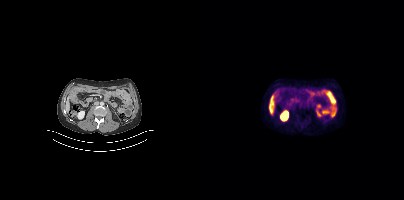
Technique: Paired axial CT (left) and PSMA PET (right), 18F-PSMA tracer. slice 188 of 429. PET matrix 200×200, 4.1 mm in-plane voxel size.
Findings: Negative for PSMA-avid disease on this slice.